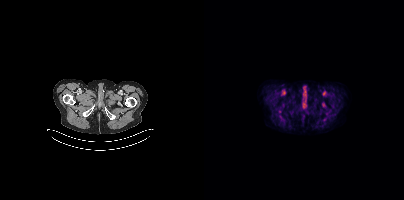
Two-panel axial: CT | PSMA PET, 18F-PSMA tracer. Acquired on Siemens Biograph mCT Flow 20. No tumor lesions annotated on this slice.